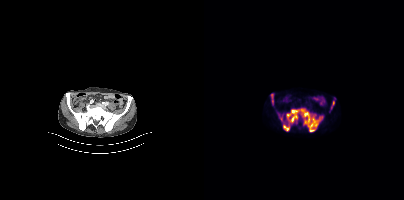
Coordinates are pixels of the whole 404×200 image, on the PET (right) panel. PSMA-avid tumor lesion bounding boxes (x1, y1, x2, y2): x1=283 y1=108 x2=323 y2=131 | x1=331 y1=101 x2=334 y2=109. Small PSMA-avid foci (2 to 4 PET voxels across) near (center x, center y): (272, 95) | (281, 119) | (272, 100). Left: CT. Right: PSMA PET, same axial level, 18F tracer. PET matrix 200×200, 4.1 mm in-plane voxel size.